Paired axial CT (left) and PSMA PET (right), [18F]PSMA-1007 tracer. Acquired on Siemens Biograph mCT Flow 20.
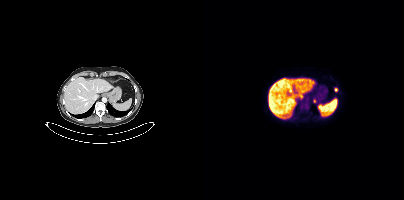
Coordinates are pixels of the whole 404×200 image, on the PET (right) panel. PSMA-avid tumor lesion bounding box (x1, y1, x2, y2): x1=313 y1=98 x2=316 y2=103. Small PSMA-avid focus (2 to 4 PET voxels across) near (center x, center y): (335, 89).